Technique: Two-panel axial: CT | PSMA PET, [18F]PSMA-1007 tracer. acquired on Siemens Biograph mCT Flow 20. slice position z = 78 mm.
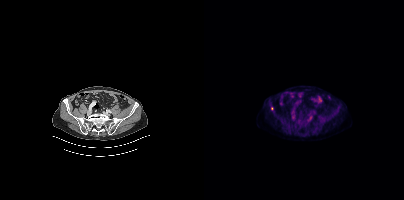
Findings: Coordinates are pixels of the whole 404×200 image, on the PET (right) panel. PSMA-avid tumor lesion bounding box (x1, y1, x2, y2): x1=309 y1=116 x2=312 y2=120. Small PSMA-avid focus (2 to 4 PET voxels across) near (center x, center y): (271, 108).